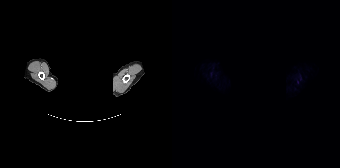
No tumor lesions annotated on this slice.
modality: PSMA PET/CT | tracer: 18F | view: axial | redaction: facial region redacted